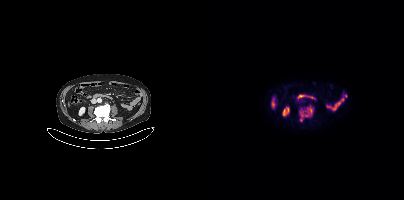
Coordinates are pixels of the whole 404×200 image, on the PET (right) panel. PSMA-avid tumor lesion bounding box (x0, y0)-(x1, y1): (299, 105)-(312, 121).